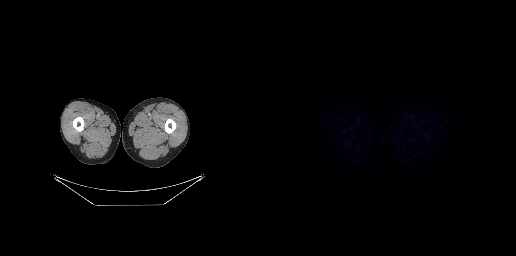
{"image_size":[516,256],"boxes_on":"pet_panel","coord_format":"x0,y0,x1,y1","psma_avid_lesions":false,"modality":"PSMA PET/CT","view":"axial","tracer":"18F"}